Technique: Left: CT. Right: PSMA PET, same axial level, [68Ga]Ga-PSMA-11 tracer. slice position z = -412 mm.
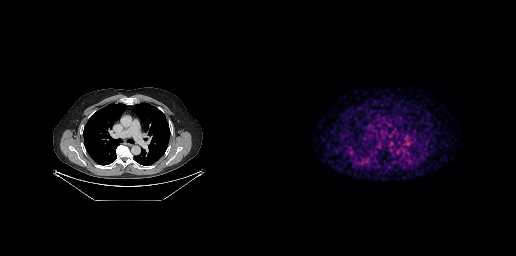
Findings: No tumor lesions annotated on this slice.